Left: CT. Right: PSMA PET, same axial level, 18F-PSMA tracer. Acquired on Siemens Biograph mCT Flow 20. PET matrix 200×200, 4.1 mm in-plane voxel size.
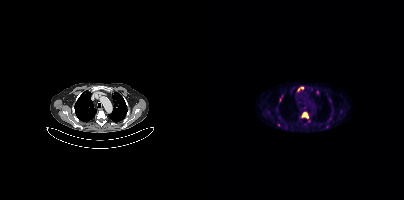
Coordinates are pixels of the whole 404×200 image, on the PET (right) panel. (showing 4 of 5 foci) PSMA-avid tumor lesion bounding boxes (x1, y1, x2, y2): x1=301 y1=112 x2=308 y2=118; x1=298 y1=87 x2=303 y2=90. Small PSMA-avid foci (2 to 4 PET voxels across) near (center x, center y): (317, 92); (278, 124).